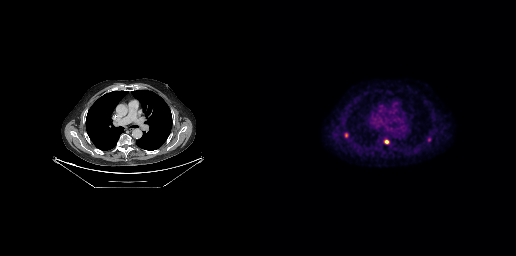
Coordinates are pixels of the whole 516×256 image, on the PET (right) panel. PSMA-avid tumor lesion bounding boxes (x1, y1, x2, y2): x1=427 y1=137 x2=431 y2=142 | x1=345 y1=133 x2=348 y2=137 | x1=384 y1=140 x2=388 y2=143.